modality: PSMA PET/CT | tracer: 18F-PSMA | view: axial | PET matrix: 200×200
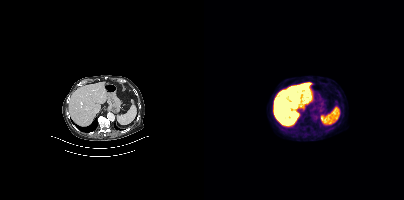
Negative for PSMA-avid disease on this slice.